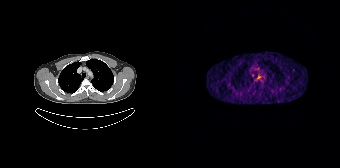
No PSMA-avid tumor lesions on this slice. Two-panel axial: CT | PSMA PET, [68Ga]Ga-PSMA-11 tracer.